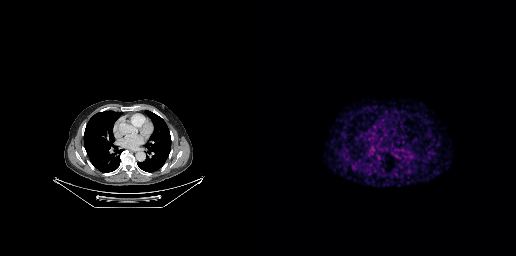
This slice has no annotated PSMA-avid lesion.